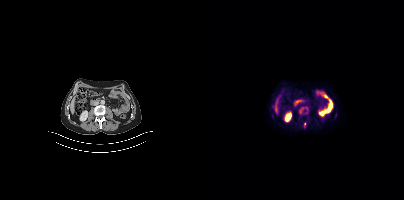
Coordinates are pixels of the whole 404×200 image, on the PET (right) panel. (showing 2 of 3 foci) PSMA-avid tumor lesion bounding box (x1, y1, x2, y2): x1=300 y1=107 x2=303 y2=113. Small PSMA-avid focus (2 to 4 PET voxels across) near (center x, center y): (304, 124).